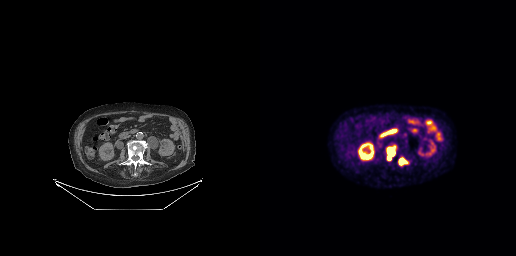
- Two-panel axial: CT | PSMA PET, [18F]PSMA-1007 tracer
- slice position z = -438 mm
Findings: Coordinates are pixels of the whole 516×256 image, on the PET (right) panel. PSMA-avid tumor lesion bounding boxes (x1, y1, x2, y2): x1=386 y1=145 x2=395 y2=160 / x1=398 y1=157 x2=408 y2=165.